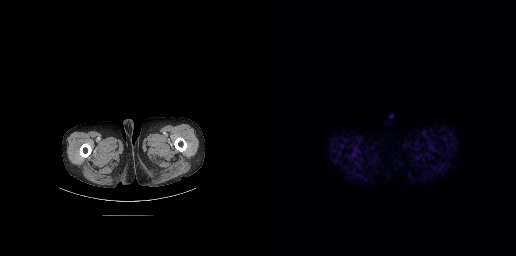
modality: PSMA PET/CT | tracer: [18F]PSMA-1007 | view: axial | PET matrix: 256×256
No tumor lesions annotated on this slice.